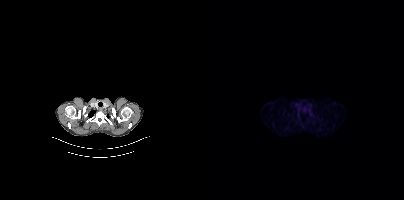
Left: CT. Right: PSMA PET, same axial level, 18F-PSMA tracer. PET matrix 200×200, 4.1 mm in-plane voxel size. No tumor lesions annotated on this slice.